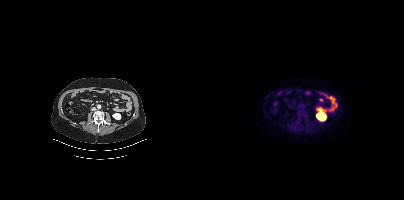
Two-panel axial: CT | PSMA PET, [18F]PSMA-1007 tracer. Slice 188 of 417. PET matrix 200×200, 4.1 mm in-plane voxel size. No tumor lesions annotated on this slice.